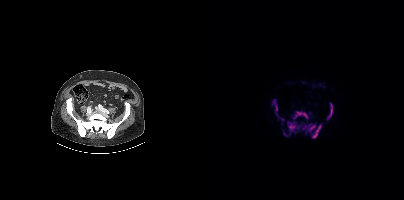
Technique: Two-panel axial: CT | PSMA PET, 18F tracer. slice position z = -1533 mm.
Findings: Coordinates are pixels of the whole 404×200 image, on the PET (right) panel. (showing 7 of 10 foci) PSMA-avid tumor lesion bounding boxes (x0, y0)-(x1, y1): (287, 121)-(300, 131) / (293, 111)-(308, 119) / (312, 124)-(321, 138) / (303, 124)-(315, 132) / (327, 103)-(333, 119) / (273, 99)-(277, 110). Small PSMA-avid focus (2 to 4 PET voxels across) near (center x, center y): (285, 134).